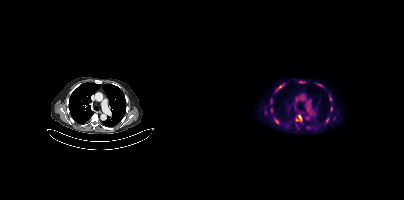
Findings: Coordinates are pixels of the whole 404×200 image, on the PET (right) panel. (showing 8 of 10 foci) PSMA-avid tumor lesion bounding boxes (x1, y1, x2, y2): x1=296 y1=115 x2=301 y2=121 | x1=278 y1=84 x2=283 y2=88 | x1=275 y1=119 x2=278 y2=123 | x1=326 y1=118 x2=328 y2=122 | x1=317 y1=84 x2=322 y2=86. Small PSMA-avid foci (2 to 4 PET voxels across) near (center x, center y): (300, 81) | (331, 108) | (271, 110).
- Paired axial CT (left) and PSMA PET (right), 18F tracer